- Left: CT. Right: PSMA PET, same axial level, [18F]PSMA-1007 tracer
- slice position z = -1526 mm
- PET matrix 200×200, 4.1 mm in-plane voxel size
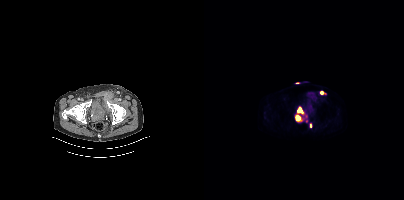
Findings: Coordinates are pixels of the whole 404×200 image, on the PET (right) panel. PSMA-avid tumor lesion bounding boxes (x1, y1, x2, y2): x1=297 y1=107 x2=303 y2=113 / x1=295 y1=115 x2=300 y2=120 / x1=320 y1=91 x2=325 y2=94. Small PSMA-avid focus (2 to 4 PET voxels across) near (center x, center y): (310, 125).